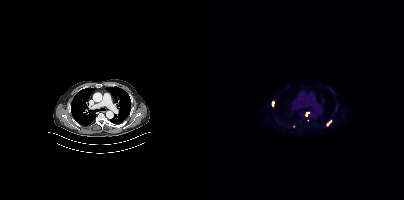
Paired axial CT (left) and PSMA PET (right), 18F-PSMA tracer. Acquired on Siemens Biograph mCT Flow 20.
Coordinates are pixels of the whole 404×200 image, on the PET (right) panel. PSMA-avid tumor lesion bounding boxes (partial; 2 more foci not listed):
| # | x0 | y0 | x1 | y1 |
|---|---|---|---|---|
| 1 | 326 | 120 | 331 | 126 |
| 2 | 272 | 101 | 273 | 105 |
Small PSMA-avid focus (2 to 4 PET voxels across) near (center x, center y): (307, 113).